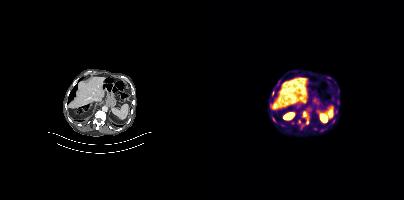
Left: CT. Right: PSMA PET, same axial level, 18F-PSMA tracer. Acquired on Siemens Biograph mCT Flow 20. Slice 189 of 367.
Coordinates are pixels of the whole 404×200 image, on the PET (right) panel. PSMA-avid tumor lesion bounding boxes:
| # | x0 | y0 | x1 | y1 |
|---|---|---|---|---|
| 1 | 272 | 90 | 274 | 96 |
Small PSMA-avid foci (2 to 4 PET voxels across) near (center x, center y): (307, 117); (333, 121).